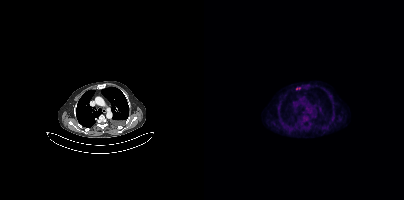
- Left: CT. Right: PSMA PET, same axial level, 18F-PSMA tracer
- slice position z = -1062 mm
- PET matrix 200×200, 4.1 mm in-plane voxel size
Findings: Coordinates are pixels of the whole 404×200 image, on the PET (right) panel. PSMA-avid tumor lesion bounding box (x0, y0)-(x1, y1): (296, 87)-(300, 89).